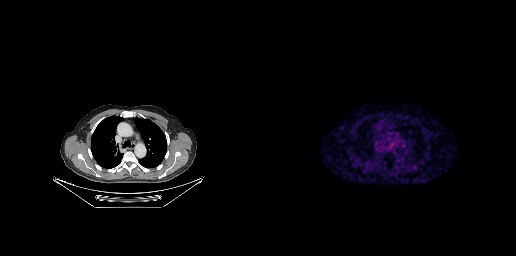
Technique: Two-panel axial: CT | PSMA PET, 68Ga tracer. PET matrix 256×256, 2.7 mm in-plane voxel size.
Findings: No tumor lesions annotated on this slice.